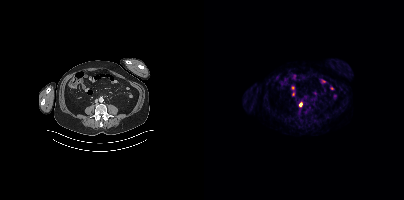
modality: PSMA PET/CT | tracer: 68Ga-PSMA | view: axial
Coordinates are pixels of the whole 404×200 image, on the PET (right) panel. Small PSMA-avid focus (2 to 4 PET voxels across) near (center x, center y): (300, 104).